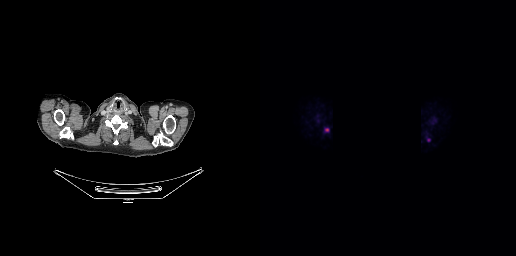
Technique: Two-panel axial: CT | PSMA PET, [18F]PSMA-1007 tracer. acquired on GE Discovery 690. slice position z = -118 mm. PET matrix 256×256, 2.7 mm in-plane voxel size.
Note: An anonymization step blacked out a rectangle in this scan.
Findings: Coordinates are pixels of the whole 516×256 image, on the PET (right) panel. PSMA-avid tumor lesion bounding box (x1, y1, x2, y2): x1=324 y1=128 x2=329 y2=132.